- Left: CT. Right: PSMA PET, same axial level, [68Ga]Ga-PSMA-11 tracer
- acquired on Siemens Biograph 64-4R TruePoint
- slice position z = -754 mm
- PET matrix 168×168, 4.1 mm in-plane voxel size
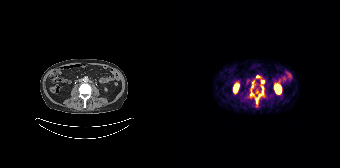
Findings: Coordinates are pixels of the whole 340×168 image, on the PET (right) panel. PSMA-avid tumor lesion bounding box (x1, y1, x2, y2): x1=249 y1=87 x2=264 y2=104. Small PSMA-avid foci (2 to 4 PET voxels across) near (center x, center y): (262, 81) / (257, 76).